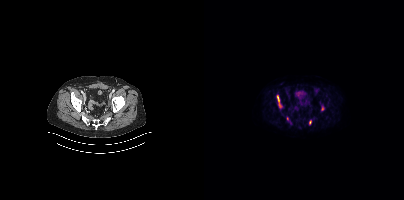
Coordinates are pixels of the whole 404×200 image, on the PET (right) panel. (showing 3 of 4 foci) PSMA-avid tumor lesion bounding box (x0,y0,x1,y1): [277,95,281,107]. Small PSMA-avid foci (2 to 4 PET voxels across) near (center x, center y): (310, 122); (322, 108).
modality: PSMA PET/CT | tracer: 18F-PSMA | view: axial